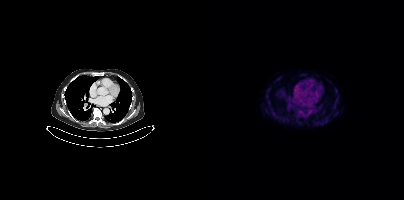
- Two-panel axial: CT | PSMA PET, 18F tracer
- slice position z = -1117 mm
Findings: No tumor lesions annotated on this slice.